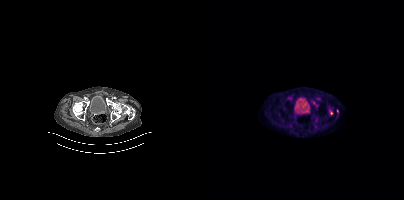
Paired axial CT (left) and PSMA PET (right), [18F]PSMA-1007 tracer. Coordinates are pixels of the whole 404×200 image, on the PET (right) panel. (showing 2 of 4 foci) PSMA-avid tumor lesion bounding box (x0,y0,x1,y1): [311,101,318,105]. Small PSMA-avid focus (2 to 4 PET voxels across) near (center x, center y): (318, 98).